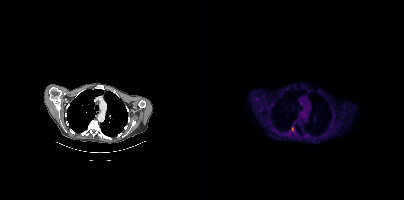
Left: CT. Right: PSMA PET, same axial level, 18F tracer. PET matrix 200×200, 4.1 mm in-plane voxel size.
Coordinates are pixels of the whole 404×200 image, on the PET (right) panel. PSMA-avid tumor lesion bounding boxes (partial; 1 more focus not listed):
| # | x0 | y0 | x1 | y1 |
|---|---|---|---|---|
| 1 | 292 | 127 | 293 | 131 |